Any black rectangle over the head is a privacy mask, not anatomy. Two-panel axial: CT | PSMA PET, [18F]PSMA-1007 tracer. PET matrix 200×200, 4.1 mm in-plane voxel size.
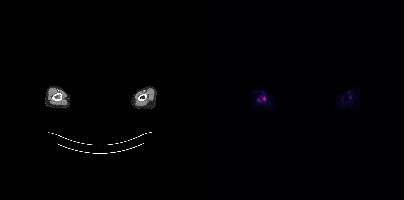
Coordinates are pixels of the whole 404×200 image, on the PET (right) panel. (showing 1 of 2 foci) Small PSMA-avid focus (2 to 4 PET voxels across) near (center x, center y): (264, 98).